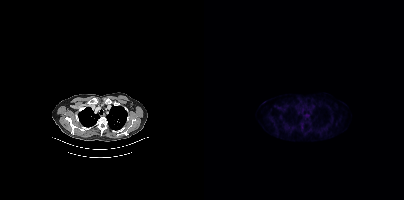
Negative for PSMA-avid disease on this slice. Paired axial CT (left) and PSMA PET (right), 18F-PSMA tracer. Slice 333 of 427. PET matrix 200×200, 4.1 mm in-plane voxel size.